Technique: Paired axial CT (left) and PSMA PET (right), 18F-PSMA tracer.
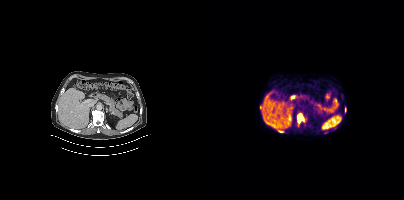
Findings: Coordinates are pixels of the whole 404×200 image, on the PET (right) panel. PSMA-avid tumor lesion bounding box (x1, y1, x2, y2): x1=298 y1=114 x2=304 y2=123.